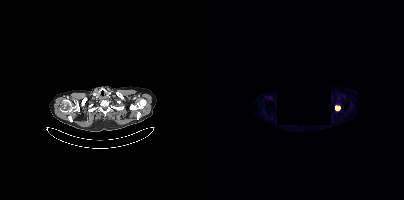
de-identification: privacy mask (black rectangle) | modality: PSMA PET/CT | tracer: 18F-PSMA | view: axial
Coordinates are pixels of the whole 404×200 image, on the PET (right) panel. PSMA-avid tumor lesion bounding box (x0,y0,x1,y1): [335,106,340,110].